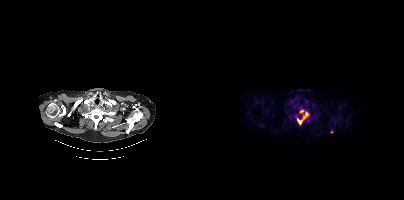
- Paired axial CT (left) and PSMA PET (right), [18F]PSMA-1007 tracer
- acquired on Siemens Biograph mCT Flow 20
Findings: Coordinates are pixels of the whole 404×200 image, on the PET (right) panel. (showing 2 of 3 foci) PSMA-avid tumor lesion bounding box (x0,y0,x1,y1): [297,111,308,124]. Small PSMA-avid focus (2 to 4 PET voxels across) near (center x, center y): (301, 111).